Paired axial CT (left) and PSMA PET (right), 18F tracer.
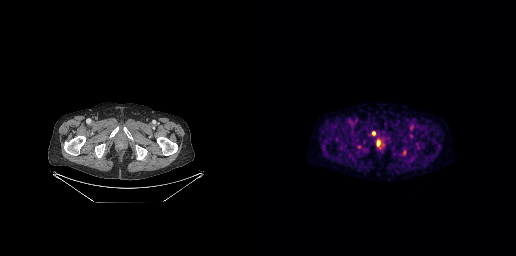
Coordinates are pixels of the whole 516×256 image, on the PET (right) panel. PSMA-avid tumor lesion bounding box (x1, y1, x2, y2): x1=377 y1=141 x2=379 y2=145. Small PSMA-avid foci (2 to 4 PET voxels across) near (center x, center y): (373, 133) / (404, 152).